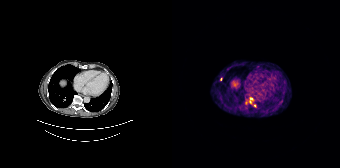
modality: PSMA PET/CT | tracer: 68Ga | view: axial | PET matrix: 168×168
Coordinates are pixels of the whole 340×168 image, on the PET (right) panel. (showing 2 of 3 foci) Small PSMA-avid foci (2 to 4 PET voxels across) near (center x, center y): (250, 98) | (254, 105).